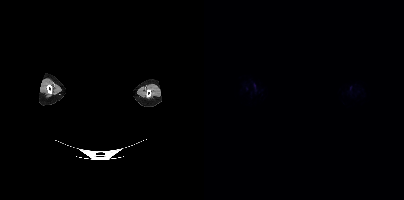
{"modality":"PSMA PET/CT","view":"axial","tracer":"18F","image_size":[404,200],"boxes_on":"pet_panel","coord_format":"x0,y0,x1,y1","psma_avid_lesions":false,"redaction":"head region blacked out before release"}